Two-panel axial: CT | PSMA PET, 18F-PSMA tracer. Acquired on Siemens Biograph mCT Flow 20. Slice position z = -1490 mm.
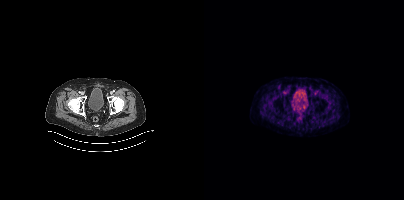
No PSMA-avid tumor lesions on this slice.